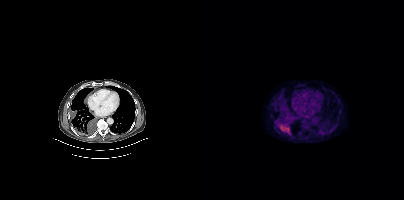
{"modality":"PSMA PET/CT","view":"axial","tracer":"[18F]PSMA-1007","image_size":[404,200],"boxes_on":"pet_panel","coord_format":"x0,y0,x1,y1","lesion_bboxes":[[277,122,290,134]]}